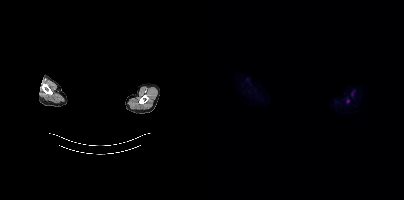
The face region was removed for patient privacy by blanking a rectangle over the head. Two-panel axial: CT | PSMA PET, [18F]PSMA-1007 tracer. PET matrix 200×200, 4.1 mm in-plane voxel size. Coordinates are pixels of the whole 404×200 image, on the PET (right) panel. Small PSMA-avid focus (2 to 4 PET voxels across) near (center x, center y): (347, 100).